Two-panel axial: CT | PSMA PET, 18F tracer. Slice 197 of 407.
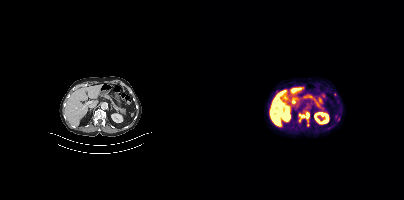
Coordinates are pixels of the whole 404×200 image, on the PET (right) panel. PSMA-avid tumor lesion bounding box (x1, y1, x2, y2): x1=299 y1=112 x2=309 y2=118.